Two-panel axial: CT | PSMA PET, [18F]PSMA-1007 tracer. Slice 262 of 442.
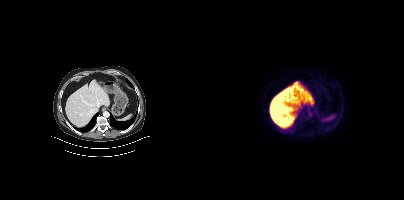
No tumor lesions annotated on this slice.